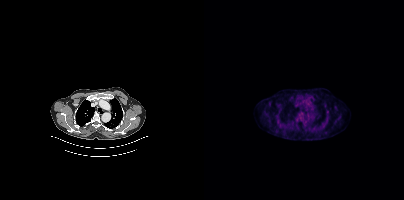
Findings: This slice has no annotated PSMA-avid lesion.
- Two-panel axial: CT | PSMA PET, 18F-PSMA tracer
- acquired on Siemens Biograph mCT Flow 20